- Left: CT. Right: PSMA PET, same axial level, [18F]PSMA-1007 tracer
- PET matrix 200×200, 4.1 mm in-plane voxel size
- face de-identified by blanking a block of the head
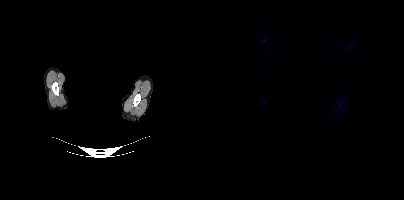
Findings: Negative for PSMA-avid disease on this slice.